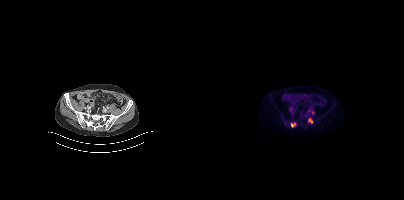
Left: CT. Right: PSMA PET, same axial level, [18F]PSMA-1007 tracer. PET matrix 200×200, 4.1 mm in-plane voxel size.
Coordinates are pixels of the whole 404×200 image, on the PET (right) panel. PSMA-avid tumor lesion bounding boxes:
| # | x0 | y0 | x1 | y1 |
|---|---|---|---|---|
| 1 | 291 | 123 | 295 | 127 |
| 2 | 308 | 118 | 312 | 123 |